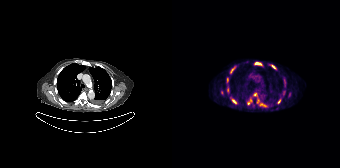
Coordinates are pixels of the whole 340×168 image, on the PET (right) panel. (showing 11 of 15 foci) PSMA-avid tumor lesion bounding boxes (x0, y0)-(x1, y1): (254, 62)-(262, 65); (232, 99)-(236, 103); (271, 65)-(276, 69); (278, 99)-(280, 103); (231, 67)-(234, 72). Small PSMA-avid foci (2 to 4 PET voxels across) near (center x, center y): (227, 79); (255, 94); (227, 89); (248, 103); (250, 100); (261, 104).